Two-panel axial: CT | PSMA PET, [68Ga]Ga-PSMA-11 tracer. PET matrix 200×200, 4.1 mm in-plane voxel size.
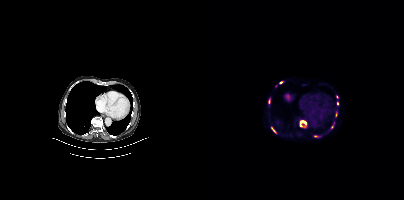
Coordinates are pixels of the whole 404×200 image, on the PET (right) panel. (showing 6 of 9 foci) PSMA-avid tumor lesion bounding boxes (x0,y0,x1,y1): [299,121,306,127] [271,126,276,133]. Small PSMA-avid foci (2 to 4 PET voxels across) near (center x, center y): (332, 127) (280, 82) (268, 102) (337, 103).